Paired axial CT (left) and PSMA PET (right), 18F tracer. Acquired on GE Discovery 690. Slice 121 of 299.
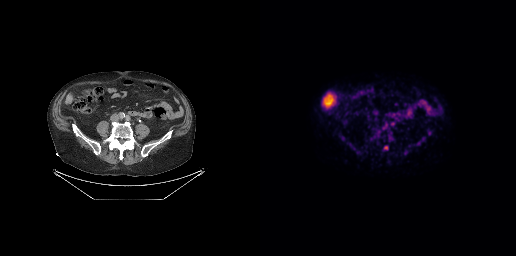
Coordinates are pixels of the whole 516×256 image, on the PET (right) panel. PSMA-avid tumor lesion bounding boxes (partial; 3 more foci not listed):
| # | x0 | y0 | x1 | y1 |
|---|---|---|---|---|
| 1 | 384 | 146 | 388 | 149 |